- Two-panel axial: CT | PSMA PET, 18F tracer
- PET matrix 200×200, 4.1 mm in-plane voxel size
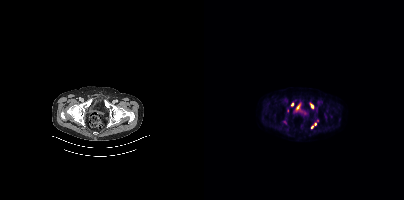
Findings: Coordinates are pixels of the whole 404×200 image, on the PET (right) panel. PSMA-avid tumor lesion bounding box (x0,y0,x1,y1): [310,103,313,107]. Small PSMA-avid foci (2 to 4 PET voxels across) near (center x, center y): (292, 104), (312, 127), (315, 124).